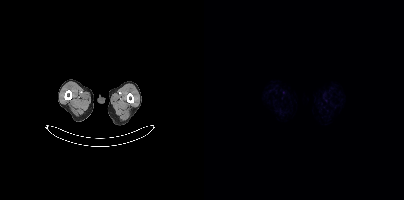
Negative for PSMA-avid disease on this slice.